modality: PSMA PET/CT | tracer: [18F]PSMA-1007 | view: axial
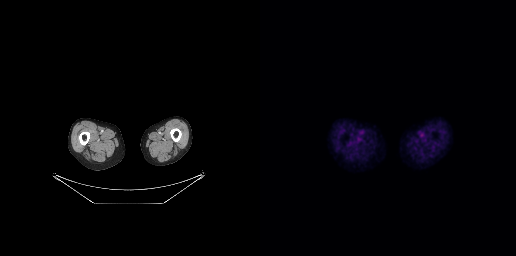
No PSMA-avid tumor lesions on this slice.